Two-panel axial: CT | PSMA PET, [18F]PSMA-1007 tracer.
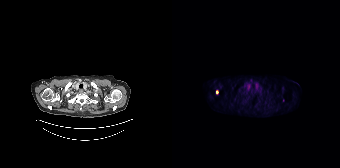
Coordinates are pixels of the whole 340×168 image, on the PET (right) panel. Small PSMA-avid focus (2 to 4 PET voxels across) near (center x, center y): (217, 92).